modality: PSMA PET/CT | tracer: 18F | view: axial | PET matrix: 200×200
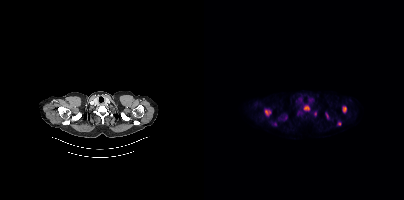
Coordinates are pixels of the whole 404×200 image, on the PET (right) panel. PSMA-avid tumor lesion bounding boxes (x1, y1, x2, y2): x1=265 y1=109 x2=270 y2=115 / x1=304 y1=105 x2=309 y2=110 / x1=343 y1=106 x2=346 y2=112 / x1=325 y1=112 x2=327 y2=117. Small PSMA-avid foci (2 to 4 PET voxels across) near (center x, center y): (339, 123) / (275, 124) / (315, 113).